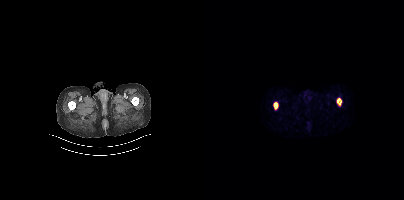
{"modality":"PSMA PET/CT","view":"axial","tracer":"68Ga-PSMA","image_size":[404,200],"boxes_on":"pet_panel","coord_format":"x0,y0,x1,y1","psma_avid_lesions":false}